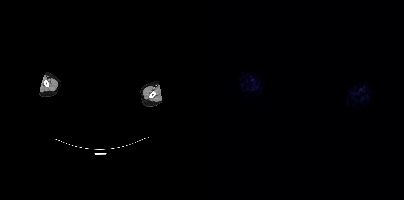
Negative for PSMA-avid disease on this slice. Left: CT. Right: PSMA PET, same axial level, 18F tracer. PET matrix 200×200, 4.1 mm in-plane voxel size. Privacy masking over the head, with the pixels inside a rectangle set to black.